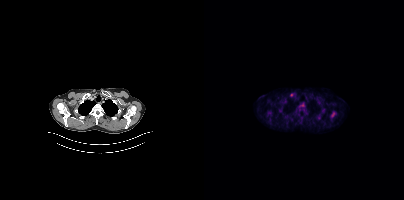
Coordinates are pixels of the whole 404×200 image, on the PET (right) panel. (showing 3 of 4 foci) PSMA-avid tumor lesion bounding boxes (x0,y0,x1,y1): [330,111,336,118] [318,115,320,119]. Small PSMA-avid focus (2 to 4 PET voxels across) near (center x, center y): (323, 110).
modality: PSMA PET/CT | tracer: 18F-PSMA | view: axial